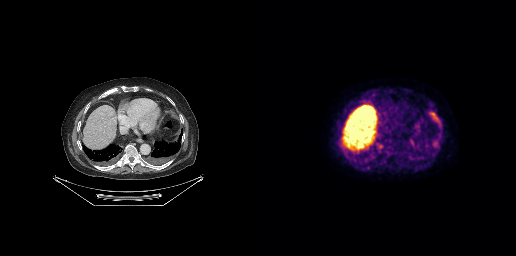
Findings: Coordinates are pixels of the whole 516×256 image, on the PET (right) panel. PSMA-avid tumor lesion bounding boxes (x0,y0,x1,y1): [429,112,441,127] [432,141,439,149] [376,143,383,149] [410,139,414,145]. Small PSMA-avid foci (2 to 4 PET voxels across) near (center x, center y): (411, 157) (418, 121).
- Paired axial CT (left) and PSMA PET (right), 18F tracer
- acquired on GE Discovery 690
- PET matrix 256×256, 2.7 mm in-plane voxel size